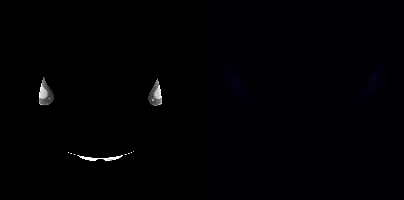
Findings: No tumor lesions annotated on this slice.
Technique: Paired axial CT (left) and PSMA PET (right), 18F tracer. slice position z = -780 mm.
Note: De-identified by setting a box covering the face to black before release.